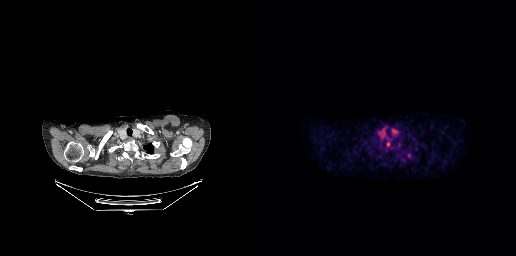
Findings: Coordinates are pixels of the whole 516×256 image, on the PET (right) panel. PSMA-avid tumor lesion bounding box (x1, y1, x2, y2): x1=387 y1=142 x2=389 y2=146. Small PSMA-avid focus (2 to 4 PET voxels across) near (center x, center y): (408, 155).
Technique: Left: CT. Right: PSMA PET, same axial level, 18F tracer. slice 251 of 299. PET matrix 256×256, 2.7 mm in-plane voxel size.